Technique: Two-panel axial: CT | PSMA PET, 18F-PSMA tracer. slice 297 of 435.
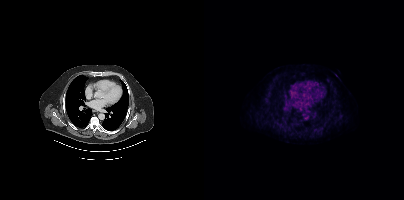
Findings: This slice has no annotated PSMA-avid lesion.